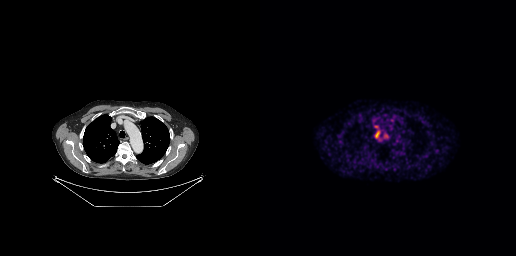
Coordinates are pixels of the whole 516×256 image, on the PET (right) panel. PSMA-avid tumor lesion bounding box (x1, y1, x2, y2): x1=375 y1=132 x2=379 y2=137.